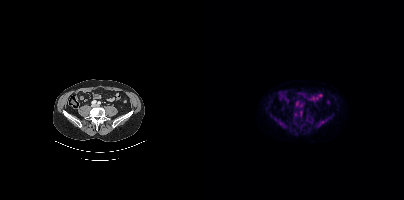
Findings: This slice has no annotated PSMA-avid lesion.
- Two-panel axial: CT | PSMA PET, 18F-PSMA tracer